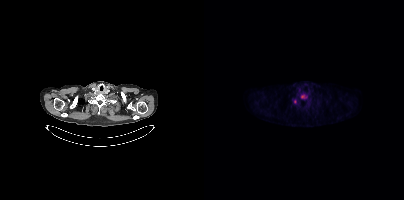
{"image_size":[404,200],"boxes_on":"pet_panel","coord_format":"x0,y0,x1,y1","lesion_bboxes":[[301,93,307,99],[293,99,296,104]],"modality":"PSMA PET/CT","view":"axial","tracer":"[18F]PSMA-1007"}